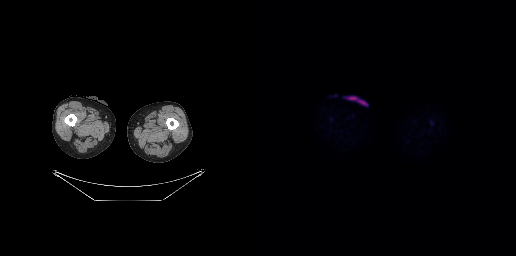
Findings: This slice has no annotated PSMA-avid lesion.
Technique: Left: CT. Right: PSMA PET, same axial level, 18F-PSMA tracer. PET matrix 256×256, 2.7 mm in-plane voxel size.